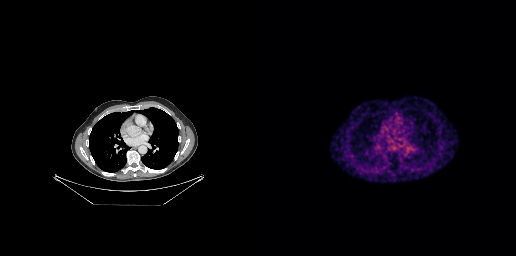
Paired axial CT (left) and PSMA PET (right), 68Ga-PSMA tracer. Acquired on GE Discovery 690. PET matrix 256×256, 2.7 mm in-plane voxel size. Negative for PSMA-avid disease on this slice.